- Paired axial CT (left) and PSMA PET (right), 18F-PSMA tracer
- acquired on Siemens Biograph mCT Flow 20
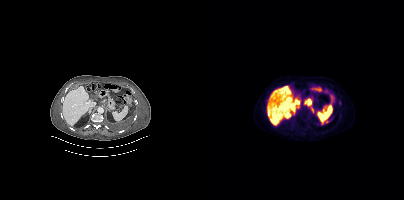
Findings: Coordinates are pixels of the whole 404×200 image, on the PET (right) panel. (showing 1 of 2 foci) PSMA-avid tumor lesion bounding box (x0,y0,x1,y1): [304,98,311,106].